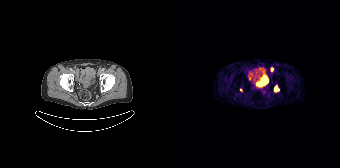
modality: PSMA PET/CT | tracer: [68Ga]Ga-PSMA-11 | view: axial | PET matrix: 168×168
Coordinates are pixels of the whole 340×168 image, on the PET (right) panel. PSMA-avid tumor lesion bounding box (x1, y1, x2, y2): x1=275 y1=86 x2=278 y2=90. Small PSMA-avid focus (2 to 4 PET voxels across) near (center x, center y): (271, 69).